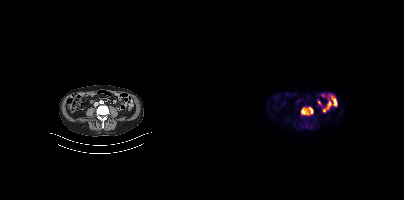
{"image_size":[404,200],"boxes_on":"pet_panel","coord_format":"x0,y0,x1,y1","lesion_bboxes":[[301,107,312,114]],"small_foci_centers":[[306,127]],"modality":"PSMA PET/CT","view":"axial","tracer":"[18F]PSMA-1007"}